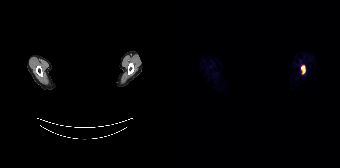
Technique: Paired axial CT (left) and PSMA PET (right), 68Ga-PSMA tracer. acquired on Siemens Biograph 64-4R TruePoint. PET matrix 168×168, 4.1 mm in-plane voxel size.
Note: A rectangular block over the head has been blanked out for de-identification.
Findings: Coordinates are pixels of the whole 340×168 image, on the PET (right) panel. PSMA-avid tumor lesion bounding box (x0, y0)-(x1, y1): (301, 67)-(304, 71).